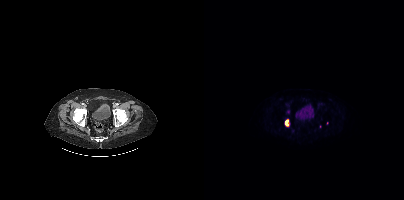
Technique: Two-panel axial: CT | PSMA PET, 18F-PSMA tracer.
Findings: Coordinates are pixels of the whole 404×200 image, on the PET (right) panel. (showing 1 of 3 foci) PSMA-avid tumor lesion bounding box (x0,y0,x1,y1): [285,120,288,125].